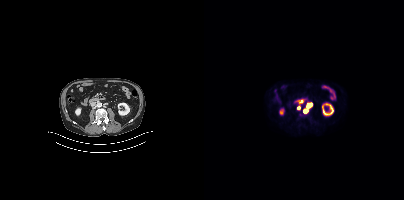
{"image_size":[404,200],"boxes_on":"pet_panel","coord_format":"x0,y0,x1,y1","partial":true,"lesion_bboxes":[[307,103,312,107]],"small_foci_centers":[[305,110],[298,107]],"modality":"PSMA PET/CT","view":"axial","tracer":"18F-PSMA"}